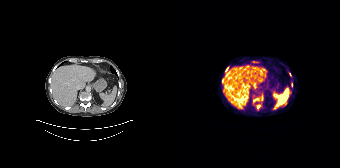
Coordinates are pixels of the whole 340×168 image, on the PET (right) panel. (showing 4 of 8 foci) PSMA-avid tumor lesion bounding boxes (x1, y1, x2, y2): x1=225 y1=67 x2=228 y2=71 | x1=282 y1=104 x2=286 y2=105. Small PSMA-avid foci (2 to 4 PET voxels across) near (center x, center y): (290, 92) | (258, 106). Paired axial CT (left) and PSMA PET (right), [68Ga]Ga-PSMA-11 tracer.